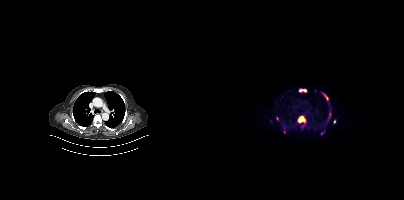
Paired axial CT (left) and PSMA PET (right), 68Ga-PSMA tracer. Coordinates are pixels of the whole 404×200 image, on the PET (right) panel. (showing 7 of 9 foci) PSMA-avid tumor lesion bounding boxes (x0,y0,x1,y1): [297,116,306,127] [299,89,306,91] [327,114,331,119] [322,92,326,97]. Small PSMA-avid foci (2 to 4 PET voxels across) near (center x, center y): (334, 121) (327, 99) (277, 118).